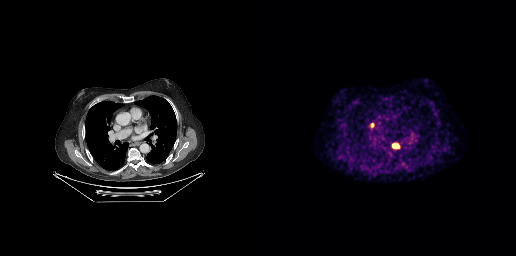
Two-panel axial: CT | PSMA PET, 18F tracer. Acquired on GE Discovery 690. Coordinates are pixels of the whole 516×256 image, on the PET (right) panel. PSMA-avid tumor lesion bounding boxes (x0,y0,x1,y1): [392,143,399,148]; [370,123,374,127].